modality: PSMA PET/CT | tracer: [18F]PSMA-1007 | view: axial
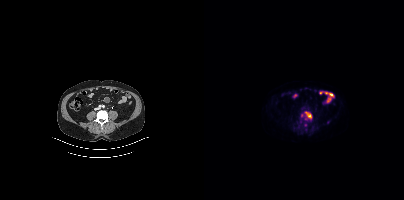
Coordinates are pixels of the whole 404×200 image, on the PET (right) panel. PSMA-avid tumor lesion bounding box (x0,y0,x1,y1): [306,112,311,117].